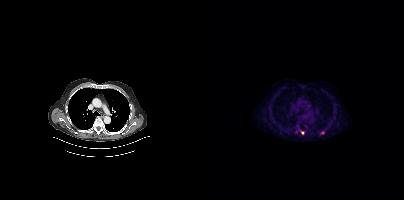
Coordinates are pixels of the whole 404×200 image, on the PET (right) panel. Small PSMA-avid foci (2 to 4 PET voxels across) near (center x, center y): (302, 132); (322, 132).